modality: PSMA PET/CT | tracer: 18F-PSMA | view: axial
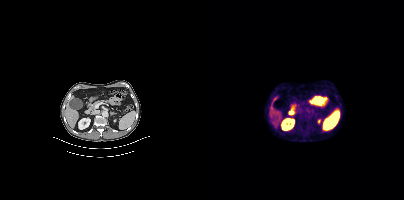
Coordinates are pixels of the whole 404×200 image, on the PET (right) panel. PSMA-avid tumor lesion bounding boxes (x1, y1, x2, y2): x1=308 y1=124 x2=311 y2=128; x1=305 y1=115 x2=309 y2=118.